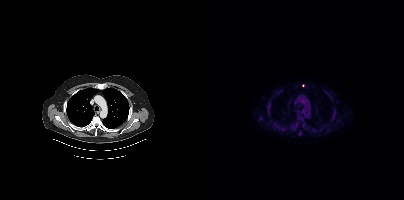
{"image_size":[404,200],"boxes_on":"pet_panel","coord_format":"x0,y0,x1,y1","partial":true,"lesion_bboxes":[[271,120,279,128],[332,108,336,118],[267,100,270,107],[298,130,302,135],[267,110,270,115],[312,128,316,132],[298,117,303,121],[282,127,285,131],[259,117,263,120],[302,123,305,128]],"small_foci_centers":[[330,97],[323,128]],"modality":"PSMA PET/CT","view":"axial","tracer":"18F"}